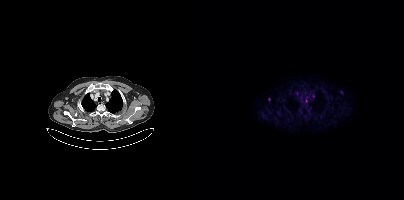
Technique: Two-panel axial: CT | PSMA PET, 18F-PSMA tracer. slice 351 of 433.
Findings: Coordinates are pixels of the whole 404×200 image, on the PET (right) panel. (showing 2 of 3 foci) Small PSMA-avid foci (2 to 4 PET voxels across) near (center x, center y): (341, 92) / (269, 99).